Paired axial CT (left) and PSMA PET (right), 18F tracer. Acquired on Siemens Biograph mCT Flow 20. PET matrix 200×200, 4.1 mm in-plane voxel size.
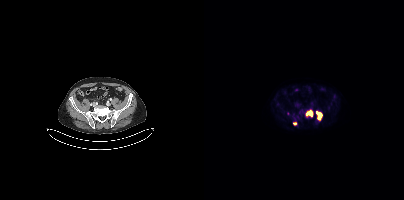
Coordinates are pixels of the whole 404×200 image, on the PET (right) panel. PSMA-avid tumor lesion bounding boxes (x0,y0,x1,y1): [316,112,321,120] [306,110,312,116]. Small PSMA-avid focus (2 to 4 PET voxels across) near (center x, center y): (294, 123).